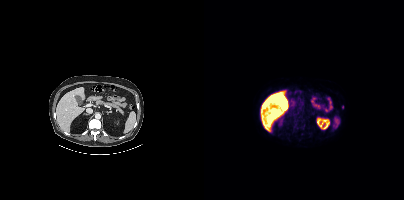
- Paired axial CT (left) and PSMA PET (right), 18F-PSMA tracer
- slice 298 of 508
- PET matrix 200×200, 4.1 mm in-plane voxel size
Findings: Coordinates are pixels of the whole 404×200 image, on the PET (right) panel. Small PSMA-avid focus (2 to 4 PET voxels across) near (center x, center y): (342, 107).